Technique: Paired axial CT (left) and PSMA PET (right), 18F-PSMA tracer. acquired on Siemens Biograph 64-4R TruePoint. PET matrix 168×168, 4.1 mm in-plane voxel size.
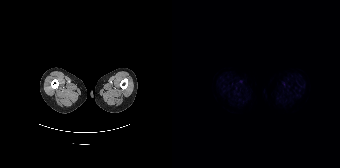
Findings: Negative for PSMA-avid disease on this slice.